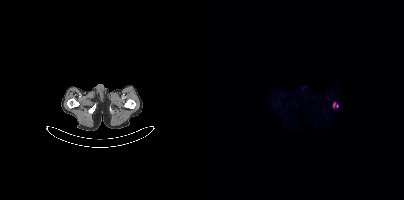
modality: PSMA PET/CT | tracer: 18F | view: axial
Coordinates are pixels of the whole 404×200 image, on the PET (right) panel. PSMA-avid tumor lesion bounding box (x0, y0)-(x1, y1): (333, 102)-(338, 107).